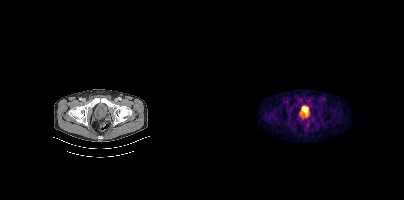
This slice has no annotated PSMA-avid lesion.